modality: PSMA PET/CT | tracer: 18F | view: axial
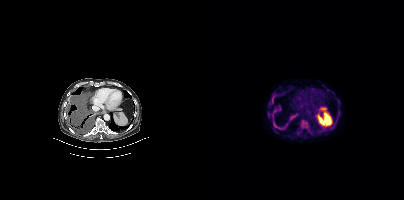
Coordinates are pixels of the whole 404×200 image, on the PET (right) panel. (showing 5 of 6 foci) PSMA-avid tumor lesion bounding boxes (x1, y1, x2, y2): x1=299 y1=119 x2=308 y2=128 | x1=274 y1=124 x2=282 y2=129 | x1=272 y1=95 x2=275 y2=103 | x1=267 y1=113 x2=269 y2=117. Small PSMA-avid focus (2 to 4 PET voxels across) near (center x, center y): (292, 117).